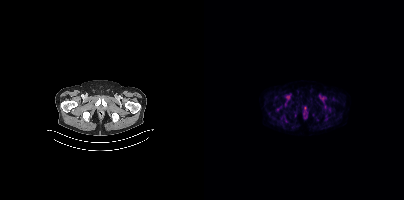
Coordinates are pixels of the whole 404×200 image, on the PET (right) panel. PSMA-avid tumor lesion bounding boxes:
| # | x0 | y0 | x1 | y1 |
|---|---|---|---|---|
| 1 | 276 | 106 | 281 | 111 |
| 2 | 285 | 101 | 286 | 106 |
Left: CT. Right: PSMA PET, same axial level, 18F-PSMA tracer. Acquired on Siemens Biograph mCT Flow 20. Slice 37 of 393.